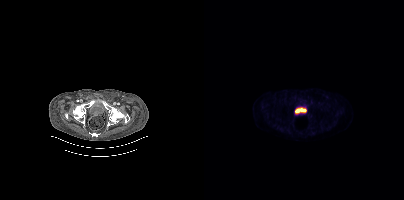
Left: CT. Right: PSMA PET, same axial level, 18F tracer. PET matrix 200×200, 4.1 mm in-plane voxel size. This slice has no annotated PSMA-avid lesion.